Left: CT. Right: PSMA PET, same axial level, [18F]PSMA-1007 tracer. Slice position z = -1406 mm. PET matrix 168×168, 4.1 mm in-plane voxel size.
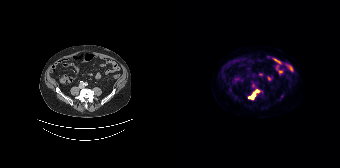
Coordinates are pixels of the whole 340×168 image, on the PET (right) panel. PSMA-avid tumor lesion bounding box (x0, y0)-(x1, y1): (248, 89)-(259, 99).